modality: PSMA PET/CT | tracer: [18F]PSMA-1007 | view: axial | PET matrix: 200×200
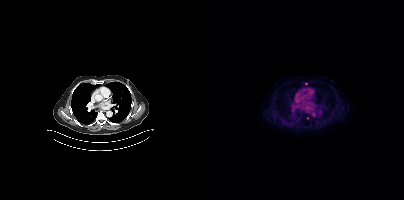
Only PSMA-avid lesion pieces thinner than 2 PET voxels on this slice (not listed).